Technique: Two-panel axial: CT | PSMA PET, [18F]PSMA-1007 tracer. acquired on Siemens Biograph mCT Flow 20. slice 128 of 417. PET matrix 200×200, 4.1 mm in-plane voxel size.
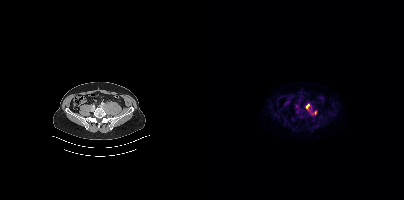
Findings: Coordinates are pixels of the whole 404×200 image, on the PET (right) panel. PSMA-avid tumor lesion bounding box (x1, y1, x2, y2): x1=306 y1=103 x2=309 y2=110. Small PSMA-avid focus (2 to 4 PET voxels across) near (center x, center y): (315, 112).